Two-panel axial: CT | PSMA PET, 18F-PSMA tracer. Slice position z = -294 mm.
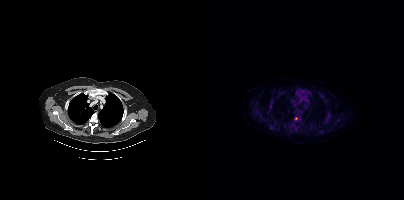
Coordinates are pixels of the whole 404×200 image, on the PET (right) panel. Small PSMA-avid foci (2 to 4 PET voxels across) near (center x, center y): (296, 118) (270, 106).